Technique: Left: CT. Right: PSMA PET, same axial level, 18F-PSMA tracer. acquired on Siemens Biograph mCT Flow 20. slice position z = -999 mm.
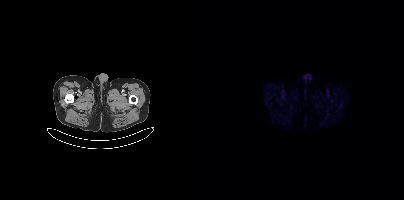
Findings: Negative for PSMA-avid disease on this slice.